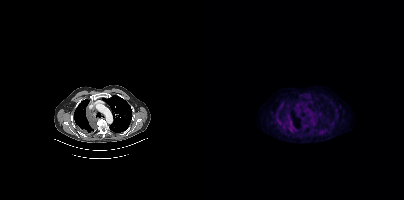
Two-panel axial: CT | PSMA PET, [18F]PSMA-1007 tracer. Coordinates are pixels of the whole 404×200 image, on the PET (right) panel. PSMA-avid tumor lesion bounding box (x0,y0,x1,y1): [288,121,295,130]. Small PSMA-avid focus (2 to 4 PET voxels across) near (center x, center y): (298, 109).